Paired axial CT (left) and PSMA PET (right), 68Ga tracer. Slice position z = -1160 mm.
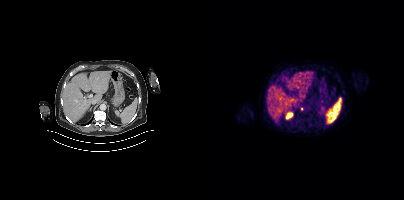
Coordinates are pixels of the whole 404×200 image, on the PET (right) panel. Small PSMA-avid focus (2 to 4 PET voxels across) near (center x, center y): (301, 108).